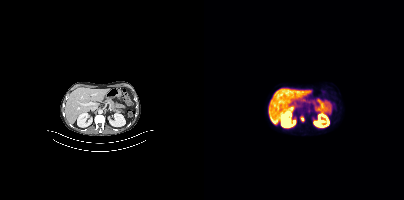
{"image_size":[404,200],"boxes_on":"pet_panel","coord_format":"x0,y0,x1,y1","lesion_bboxes":[[300,116,304,121]],"modality":"PSMA PET/CT","view":"axial","tracer":"18F"}